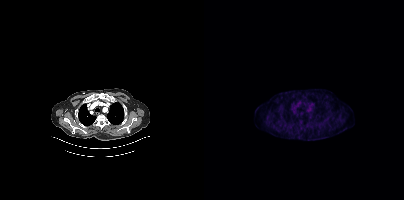
No PSMA-avid tumor lesions on this slice.